Paired axial CT (left) and PSMA PET (right), [18F]PSMA-1007 tracer. Slice position z = -1499 mm.
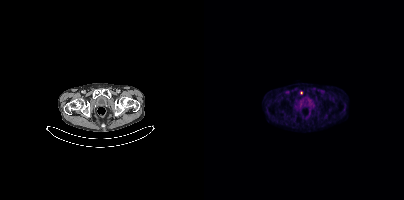
Coordinates are pixels of the whole 404×200 image, on the PET (right) panel. Small PSMA-avid focus (2 to 4 PET voxels across) near (center x, center y): (301, 92).